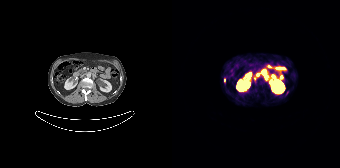
Coordinates are pixels of the whole 340×168 image, on the PET (right) panel. Small PSMA-avid focus (2 to 4 PET voxels across) near (center x, center y): (224, 80).